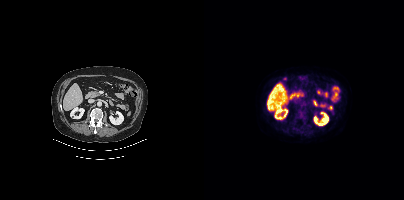
This slice has no annotated PSMA-avid lesion.